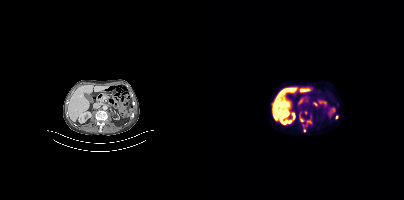
modality: PSMA PET/CT | tracer: [18F]PSMA-1007 | view: axial | PET matrix: 200×200
Coordinates are pixels of the whole 404×200 image, on the PET (right) panel. PSMA-avid tumor lesion bounding boxes (x0,y0,x1,y1): [303,114,312,132] [299,112,304,121]. Small PSMA-avid foci (2 to 4 PET voxels across) near (center x, center y): (305, 112) (336, 117).